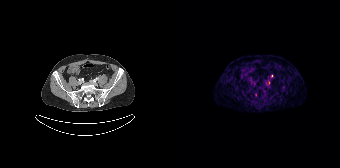
Findings: Coordinates are pixels of the whole 340×168 image, on the PET (right) panel. Small PSMA-avid foci (2 to 4 PET voxels across) near (center x, center y): (268, 82) / (271, 75).
- Left: CT. Right: PSMA PET, same axial level, [68Ga]Ga-PSMA-11 tracer
- slice position z = -1142 mm